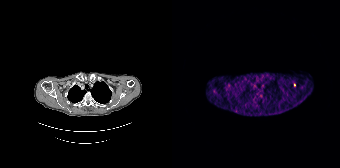
{"modality":"PSMA PET/CT","view":"axial","tracer":"[68Ga]Ga-PSMA-11","image_size":[340,168],"boxes_on":"pet_panel","coord_format":"x0,y0,x1,y1","lesion_bboxes":[],"small_foci_centers":[[294,85]]}